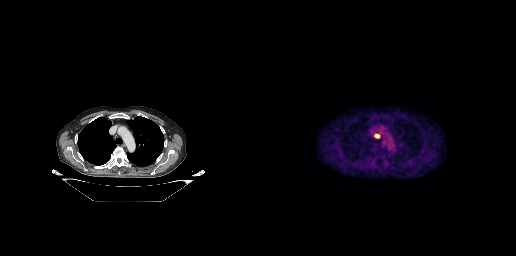
Coordinates are pixels of the whole 516×256 image, on the PET (right) panel. PSMA-avid tumor lesion bounding box (x0, y0)-(x1, y1): (374, 134)-(379, 138).